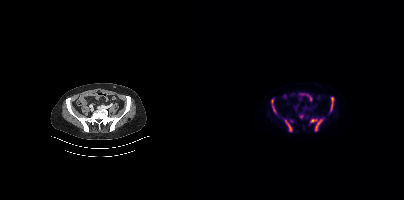
modality: PSMA PET/CT | tracer: 18F | view: axial | PET matrix: 200×200
Coordinates are pixels of the whole 404×200 image, on the PET (right) panel. (showing 5 of 6 foci) PSMA-avid tumor lesion bounding boxes (x0,y0,x1,y1): [310,119,322,131]; [285,120,292,131]; [331,97,333,110]; [271,99,276,113]; [299,114,303,117].